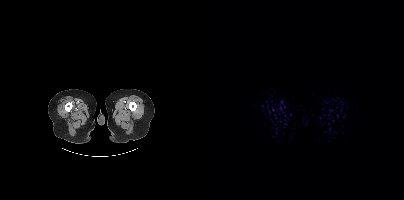
{"modality":"PSMA PET/CT","view":"axial","tracer":"18F-PSMA","image_size":[404,200],"boxes_on":"pet_panel","coord_format":"x0,y0,x1,y1","psma_avid_lesions":false}